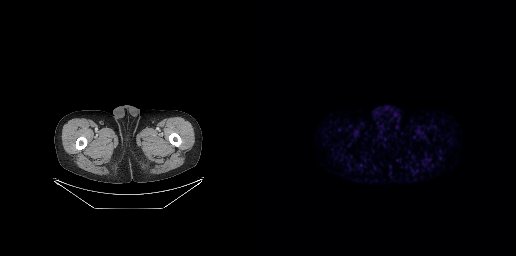
Negative for PSMA-avid disease on this slice. Left: CT. Right: PSMA PET, same axial level, 68Ga-PSMA tracer. Slice 19 of 263. PET matrix 256×256, 2.7 mm in-plane voxel size.